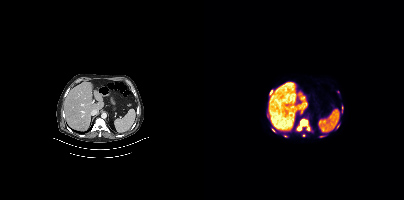
Technique: Paired axial CT (left) and PSMA PET (right), 18F tracer. acquired on Siemens Biograph mCT Flow 20. slice position z = 30 mm. PET matrix 200×200, 4.1 mm in-plane voxel size.
Findings: Coordinates are pixels of the whole 404×200 image, on the PET (right) panel. (showing 4 of 5 foci) PSMA-avid tumor lesion bounding boxes (x0,y0,x1,y1): [297,119,307,130]; [270,90,272,94]. Small PSMA-avid foci (2 to 4 PET voxels across) near (center x, center y): (273, 130); (308, 128).